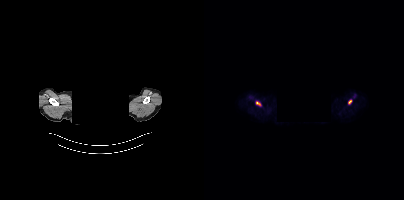
{"image_size":[404,200],"boxes_on":"pet_panel","coord_format":"x0,y0,x1,y1","lesion_bboxes":[],"small_foci_centers":[[349,101],[258,103]],"modality":"PSMA PET/CT","view":"axial","tracer":"[18F]PSMA-1007","deidentification":"privacy mask over head"}